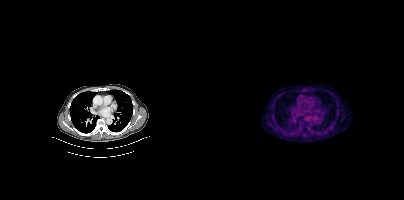
modality: PSMA PET/CT | tracer: 18F | view: axial
No PSMA-avid tumor lesions on this slice.